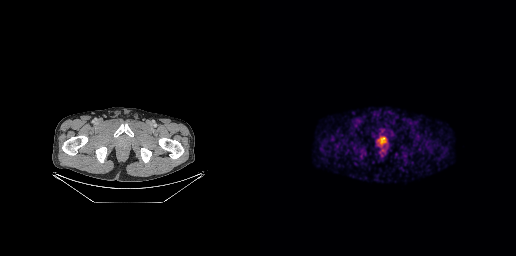
Coordinates are pixels of the whole 516×256 image, on the PET (right) panel. Small PSMA-avid focus (2 to 4 PET voxels across) near (center x, center y): (382, 142).